Left: CT. Right: PSMA PET, same axial level, [18F]PSMA-1007 tracer. Acquired on Siemens Biograph mCT Flow 20. Slice position z = -1455 mm. PET matrix 200×200, 4.1 mm in-plane voxel size.
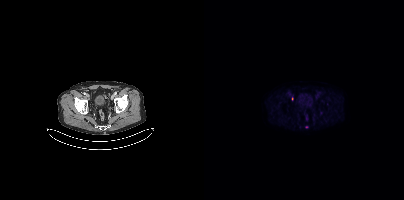
Coordinates are pixels of the whole 404×200 image, on the PET (right) panel. Small PSMA-avid focus (2 to 4 PET voxels across) near (center x, center y): (306, 126).